Paired axial CT (left) and PSMA PET (right), 18F-PSMA tracer. PET matrix 200×200, 4.1 mm in-plane voxel size.
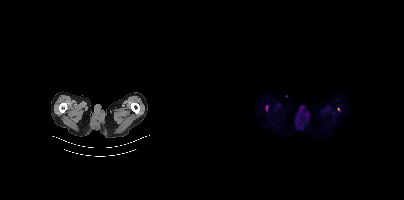
Coordinates are pixels of the whole 404×200 image, on the PET (right) panel. PSMA-avid tumor lesion bounding boxes:
| # | x0 | y0 | x1 | y1 |
|---|---|---|---|---|
| 1 | 266 | 106 | 267 | 110 |
Small PSMA-avid focus (2 to 4 PET voxels across) near (center x, center y): (338, 109).